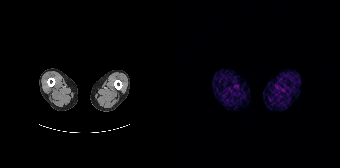
Paired axial CT (left) and PSMA PET (right), 68Ga tracer. Slice position z = -910 mm. PET matrix 168×168, 4.1 mm in-plane voxel size. Negative for PSMA-avid disease on this slice.